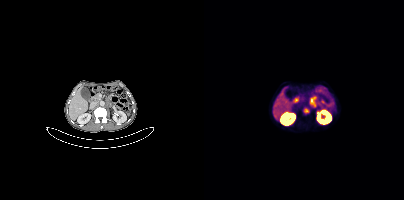
Coordinates are pixels of the whole 404×200 image, on the PET (right) panel. PSMA-avid tumor lesion bounding boxes (x1, y1, x2, y2): x1=310 y1=96 x2=316 y2=106 | x1=304 y1=108 x2=308 y2=112.
modality: PSMA PET/CT | tracer: [68Ga]Ga-PSMA-11 | view: axial | PET matrix: 200×200